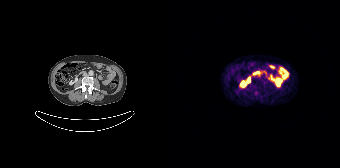
Technique: Left: CT. Right: PSMA PET, same axial level, [68Ga]Ga-PSMA-11 tracer. acquired on Siemens Biograph 64-4R TruePoint. PET matrix 168×168, 4.1 mm in-plane voxel size.
Findings: No PSMA-avid tumor lesions on this slice.